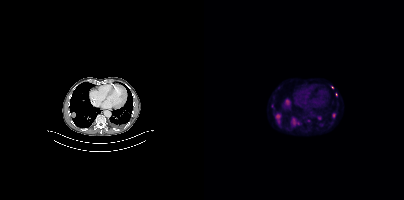
Coordinates are pixels of the whole 404×200 image, on the PET (right) panel. PSMA-avid tumor lesion bounding boxes (partial; 1 more focus not listed):
| # | x0 | y0 | x1 | y1 |
|---|---|---|---|---|
| 1 | 275 | 113 | 281 | 124 |
| 2 | 292 | 118 | 297 | 124 |
| 3 | 332 | 113 | 335 | 117 |
| 4 | 286 | 100 | 288 | 104 |
Small PSMA-avid foci (2 to 4 PET voxels across) near (center x, center y): (272, 105); (319, 118); (308, 120); (332, 87).
Paired axial CT (left) and PSMA PET (right), [18F]PSMA-1007 tracer. Slice 239 of 405.